Left: CT. Right: PSMA PET, same axial level, [18F]PSMA-1007 tracer.
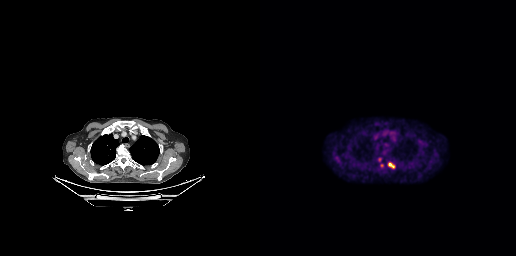
Coordinates are pixels of the whole 516×256 image, on the PET (right) panel. (showing 1 of 2 foci) Small PSMA-avid focus (2 to 4 PET voxels across) near (center x, center y): (390, 164).